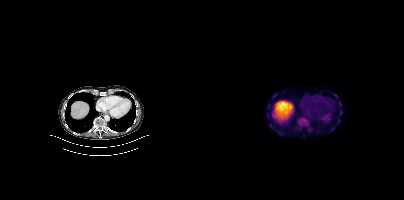
Findings: Coordinates are pixels of the whole 404×200 image, on the PET (right) panel. (showing 5 of 6 foci) PSMA-avid tumor lesion bounding boxes (x1, y1, x2, y2): x1=339 y1=102 x2=341 y2=107; x1=268 y1=104 x2=270 y2=109; x1=340 y1=110 x2=342 y2=115. Small PSMA-avid foci (2 to 4 PET voxels across) near (center x, center y): (273, 96); (271, 127).
- Paired axial CT (left) and PSMA PET (right), 18F-PSMA tracer
- PET matrix 200×200, 4.1 mm in-plane voxel size